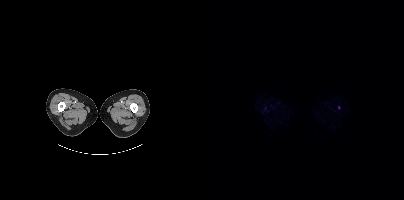
- Two-panel axial: CT | PSMA PET, 18F tracer
- PET matrix 200×200, 4.1 mm in-plane voxel size
Findings: Coordinates are pixels of the whole 404×200 image, on the PET (right) panel. Small PSMA-avid focus (2 to 4 PET voxels across) near (center x, center y): (338, 107).